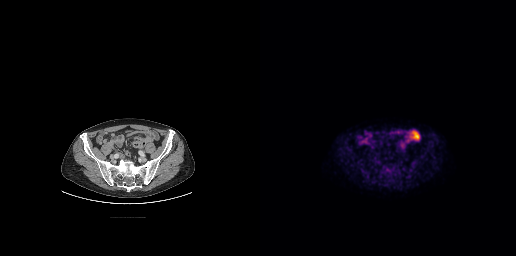
Two-panel axial: CT | PSMA PET, [18F]PSMA-1007 tracer. Acquired on GE Discovery 690. PET matrix 256×256, 2.7 mm in-plane voxel size. No PSMA-avid tumor lesions on this slice.